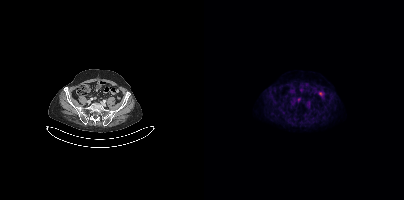
- Paired axial CT (left) and PSMA PET (right), 18F tracer
Findings: No PSMA-avid tumor lesions on this slice.